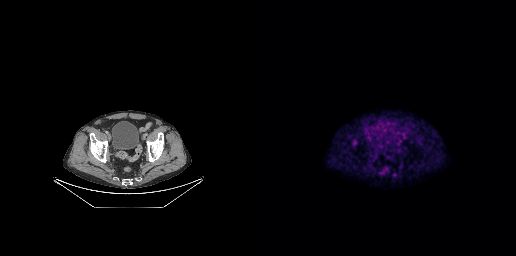
This slice has no annotated PSMA-avid lesion. Two-panel axial: CT | PSMA PET, [18F]PSMA-1007 tracer. Acquired on GE Discovery 690. PET matrix 256×256, 2.7 mm in-plane voxel size.